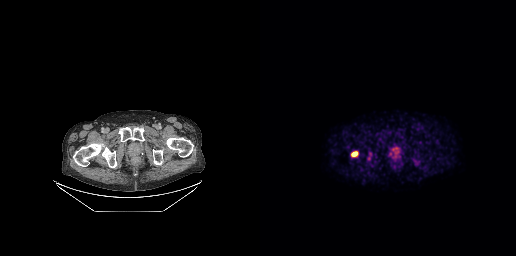
Coordinates are pixels of the whole 516×256 image, on the PET (right) panel. PSMA-avid tumor lesion bounding box (x0,y0,x1,y1): [351,152,357,156]. Small PSMA-avid focus (2 to 4 PET voxels across) near (center x, center y): (368, 159). Paired axial CT (left) and PSMA PET (right), 18F-PSMA tracer. PET matrix 256×256, 2.7 mm in-plane voxel size.